- Left: CT. Right: PSMA PET, same axial level, 18F tracer
- acquired on Siemens Biograph mCT Flow 20
- PET matrix 200×200, 4.1 mm in-plane voxel size
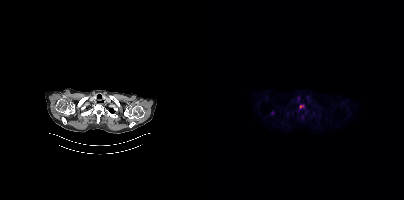
Findings: Coordinates are pixels of the whole 404×200 image, on the PET (right) panel. Small PSMA-avid focus (2 to 4 PET voxels across) near (center x, center y): (301, 106).